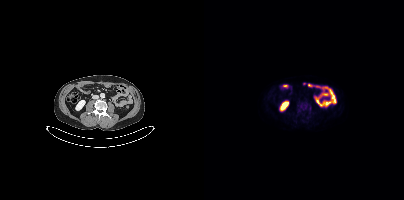
Paired axial CT (left) and PSMA PET (right), [18F]PSMA-1007 tracer. Acquired on Siemens Biograph mCT Flow 20. Coordinates are pixels of the whole 404×200 image, on the PET (right) panel. Small PSMA-avid focus (2 to 4 PET voxels across) near (center x, center y): (310, 108).